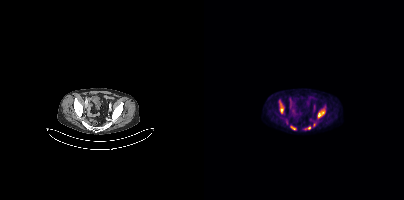
Coordinates are pixels of the whole 404×200 image, on the PET (right) panel. (showing 4 of 5 foci) PSMA-avid tumor lesion bounding boxes (x0, y0)-(x1, y1): (318, 106)-(325, 117); (279, 101)-(283, 113); (291, 126)-(296, 130). Small PSMA-avid focus (2 to 4 PET voxels across) near (center x, center y): (309, 128). Paired axial CT (left) and PSMA PET (right), 18F tracer. Acquired on Siemens Biograph mCT Flow 20. Slice position z = -866 mm. PET matrix 200×200, 4.1 mm in-plane voxel size.